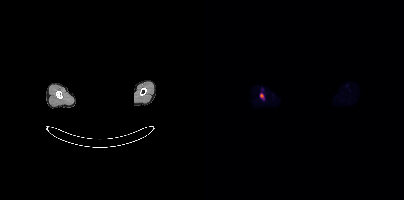
Coordinates are pixels of the whole 404×200 image, on the PET (right) panel. PSMA-avid tumor lesion bounding box (x0,y0,x1,y1): [260,93,264,100]. A rectangular block over the head has been blanked out for de-identification. Paired axial CT (left) and PSMA PET (right), [18F]PSMA-1007 tracer. Slice position z = -880 mm. PET matrix 200×200, 4.1 mm in-plane voxel size.